- Two-panel axial: CT | PSMA PET, 18F-PSMA tracer
- acquired on Siemens Biograph mCT Flow 20
- PET matrix 200×200, 4.1 mm in-plane voxel size
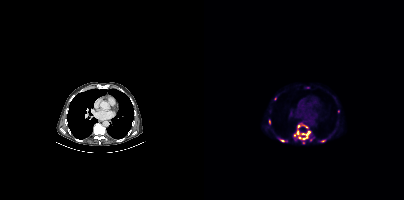
Findings: Coordinates are pixels of the whole 404×200 image, on the PET (right) panel. (showing 11 of 12 foci) PSMA-avid tumor lesion bounding boxes (x0, y0)-(x1, y1): (297, 124)-(308, 128) | (294, 130)-(301, 138) | (301, 131)-(310, 140) | (321, 140)-(325, 142). Small PSMA-avid foci (2 to 4 PET voxels across) near (center x, center y): (303, 133) | (282, 140) | (269, 121) | (303, 142) | (307, 87) | (310, 139) | (338, 111).